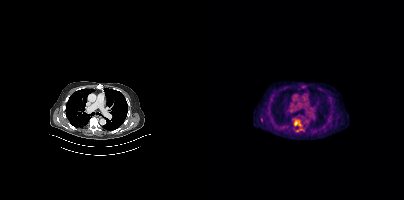
Coordinates are pixels of the whole 404×200 image, on the PET (right) panel. Small PSMA-avid focus (2 to 4 PET voxels across) near (center x, center y): (295, 123).
modality: PSMA PET/CT | tracer: [18F]PSMA-1007 | view: axial